Left: CT. Right: PSMA PET, same axial level, 18F tracer. Slice 49 of 263. PET matrix 256×256, 2.7 mm in-plane voxel size.
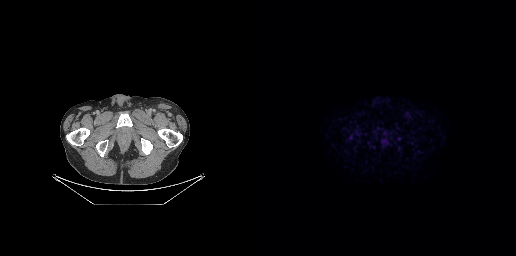
This slice has no annotated PSMA-avid lesion.